Technique: Paired axial CT (left) and PSMA PET (right), 18F-PSMA tracer. acquired on GE Discovery 690. slice 259 of 263.
Note: Head region blanked for anonymization (face removed).
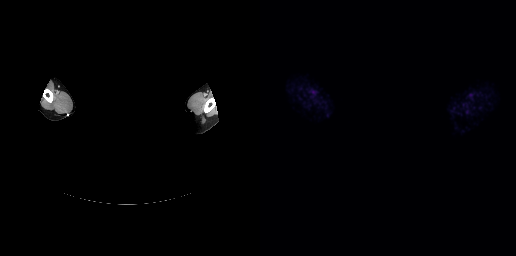
Findings: No PSMA-avid tumor lesions on this slice.